Two-panel axial: CT | PSMA PET, [18F]PSMA-1007 tracer. Acquired on GE Discovery 690. Slice position z = -678 mm. PET matrix 256×256, 2.7 mm in-plane voxel size.
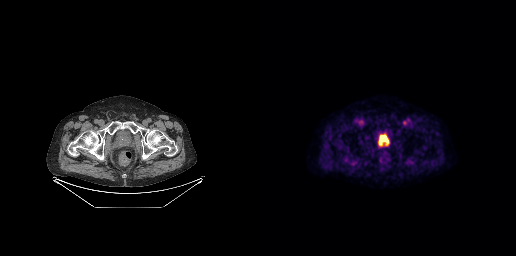
Coordinates are pixels of the whole 516×256 image, on the PET (right) panel. PSMA-avid tumor lesion bounding boxes:
| # | x0 | y0 | x1 | y1 |
|---|---|---|---|---|
| 1 | 379 | 134 | 388 | 145 |